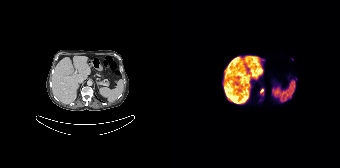
Coordinates are pixels of the whole 340×168 image, on the PET (right) panel. PSMA-avid tumor lesion bounding boxes (partial; 1 more focus not listed):
| # | x0 | y0 | x1 | y1 |
|---|---|---|---|---|
| 1 | 259 | 88 | 264 | 96 |
Paired axial CT (left) and PSMA PET (right), 18F tracer. Slice 83 of 165.